Left: CT. Right: PSMA PET, same axial level, [18F]PSMA-1007 tracer. Slice position z = -938 mm.
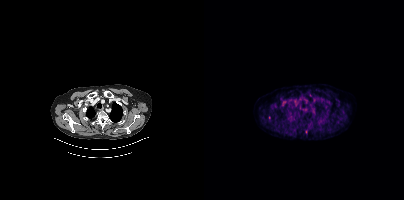
Coordinates are pixels of the whole 404×200 image, on the PET (right) panel. Small PSMA-avid focus (2 to 4 PET voxels across) near (center x, center y): (269, 117).